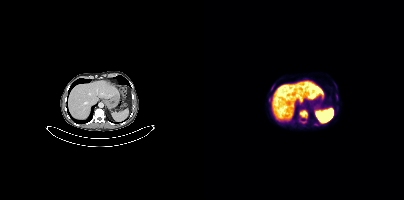
{"modality":"PSMA PET/CT","view":"axial","tracer":"18F-PSMA","image_size":[404,200],"boxes_on":"pet_panel","coord_format":"x0,y0,x1,y1","partial":true,"lesion_bboxes":[[300,110,307,118]]}